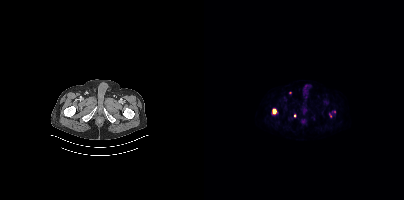
Findings: Coordinates are pixels of the whole 404×200 image, on the PET (right) panel. PSMA-avid tumor lesion bounding box (x0,y0,x1,y1): [272,108,276,114]. Small PSMA-avid foci (2 to 4 PET voxels across) near (center x, center y): (294, 115) (330, 116) (334, 111) (290, 92).
- Paired axial CT (left) and PSMA PET (right), 18F tracer